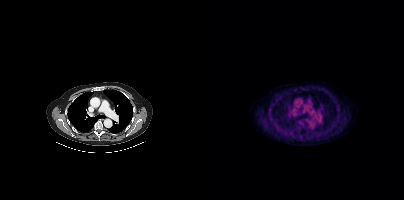
- Left: CT. Right: PSMA PET, same axial level, [18F]PSMA-1007 tracer
- slice 293 of 403
Findings: Negative for PSMA-avid disease on this slice.